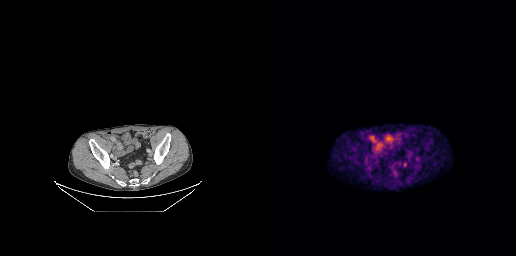
Coordinates are pixels of the whole 516×256 image, on the PET (right) panel. PSMA-avid tumor lesion bounding box (x1, y1, x2, y2): x1=403 y1=162 x2=406 y2=166.